Two-panel axial: CT | PSMA PET, [18F]PSMA-1007 tracer.
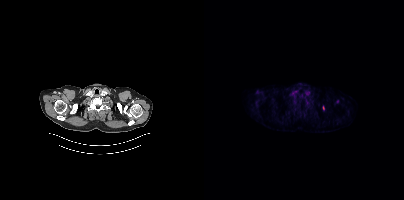
Coordinates are pixels of the whole 404×200 image, on the PET (right) panel. Small PSMA-avid focus (2 to 4 PET voxels across) near (center x, center y): (323, 107).